- Left: CT. Right: PSMA PET, same axial level, [18F]PSMA-1007 tracer
- slice 269 of 409
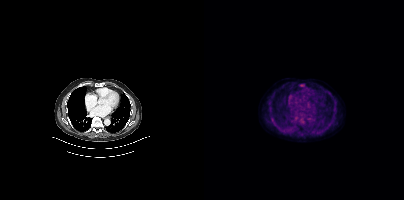
Findings: Coordinates are pixels of the whole 404×200 image, on the PET (right) panel. Small PSMA-avid focus (2 to 4 PET voxels across) near (center x, center y): (302, 121).